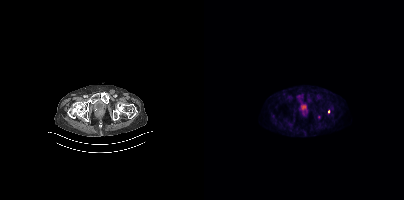
Coordinates are pixels of the whole 404×200 image, on the PET (right) panel. Small PSMA-avid foci (2 to 4 PET voxels across) near (center x, center y): (319, 117); (328, 111).